Paired axial CT (left) and PSMA PET (right), 18F tracer. Slice 356 of 405. Head region blanked for anonymization (face removed).
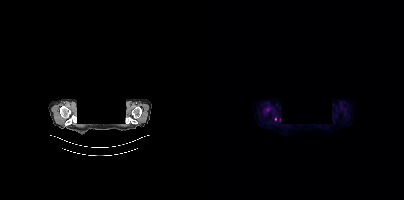
Coordinates are pixels of the whole 404×200 image, on the PET (right) panel. (showing 1 of 2 foci) Small PSMA-avid focus (2 to 4 PET voxels across) near (center x, center y): (275, 119).